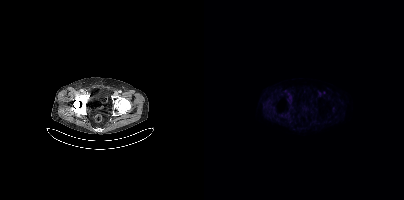
No tumor lesions annotated on this slice.